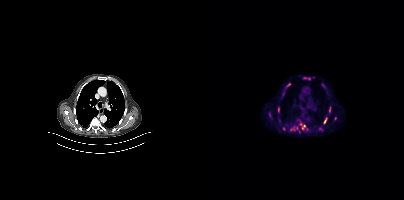
Findings: Coordinates are pixels of the whole 404×200 image, on the PET (right) panel. (showing 8 of 9 foci) PSMA-avid tumor lesion bounding boxes (x0,y0,x1,y1): [297,119,308,131], [290,125,300,132], [286,83,291,87], [323,117,327,124], [268,112,272,118], [329,106,331,112], [303,77,310,79], [278,107,279,112].
- Two-panel axial: CT | PSMA PET, 18F tracer
- acquired on Siemens Biograph mCT Flow 20
- slice 256 of 373